modality: PSMA PET/CT | tracer: 18F-PSMA | view: axial
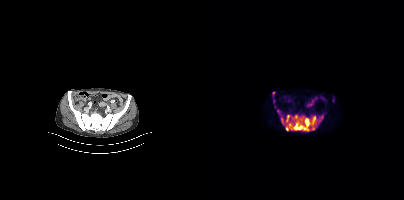
Coordinates are pixels of the whole 404×200 image, on the PET (right) panel. (showing 4 of 7 foci) PSMA-avid tumor lesion bounding boxes (x0, y0)-(x1, y1): (285, 114)-(323, 131); (281, 117)-(283, 124); (277, 109)-(280, 115). Small PSMA-avid focus (2 to 4 PET voxels across) near (center x, center y): (273, 93).